Two-panel axial: CT | PSMA PET, 18F tracer. Slice 176 of 421. PET matrix 200×200, 4.1 mm in-plane voxel size.
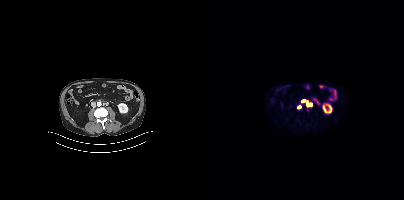
Coordinates are pixels of the whole 404×200 image, on the PET (right) panel. PSMA-avid tumor lesion bounding boxes:
| # | x0 | y0 | x1 | y1 |
|---|---|---|---|---|
| 1 | 302 | 100 | 311 | 106 |
Small PSMA-avid focus (2 to 4 PET voxels across) near (center x, center y): (299, 107).